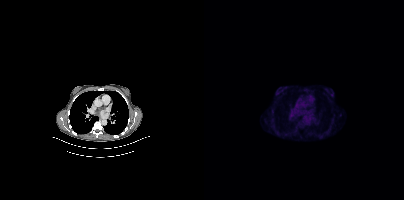
Two-panel axial: CT | PSMA PET, 18F-PSMA tracer. Acquired on Siemens Biograph mCT Flow 20. PET matrix 200×200, 4.1 mm in-plane voxel size. No PSMA-avid tumor lesions on this slice.